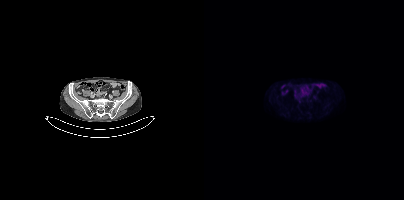
No tumor lesions annotated on this slice.